- Two-panel axial: CT | PSMA PET, [18F]PSMA-1007 tracer
- acquired on Siemens Biograph mCT Flow 20
- slice position z = -1166 mm
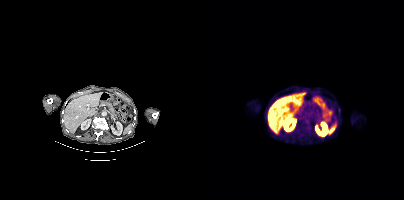
Findings: Coordinates are pixels of the whole 404×200 image, on the PET (right) panel. PSMA-avid tumor lesion bounding box (x0,y0,x1,y1): [339,108,340,112].